Paired axial CT (left) and PSMA PET (right), 68Ga-PSMA tracer. PET matrix 200×200, 4.1 mm in-plane voxel size.
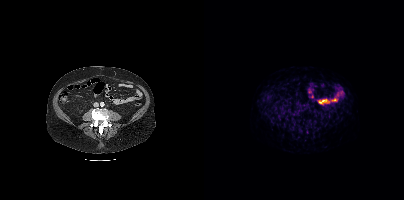
Negative for PSMA-avid disease on this slice.